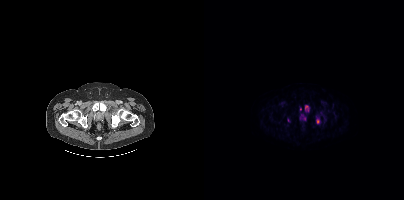
Coordinates are pixels of the whole 404×200 image, on the PET (right) panel. (showing 4 of 5 foci) PSMA-avid tumor lesion bounding boxes (x0, y0)-(x1, y1): (305, 105)-(308, 110); (317, 119)-(319, 123). Small PSMA-avid foci (2 to 4 PET voxels across) near (center x, center y): (302, 116); (288, 120).